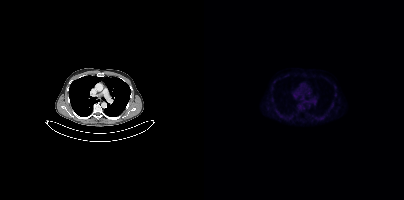
Coordinates are pixels of the whole 404×200 image, on the PET (right) panel. Small PSMA-avid focus (2 to 4 PET voxels across) near (center x, center y): (302, 97).
modality: PSMA PET/CT | tracer: 18F | view: axial | PET matrix: 200×200